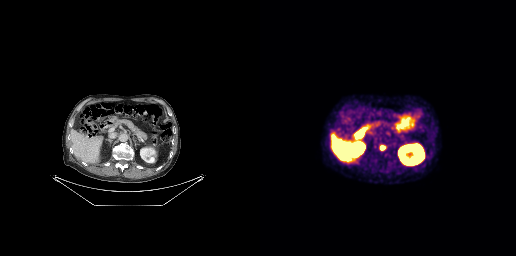
Findings: Coordinates are pixels of the whole 516×256 image, on the PET (right) panel. PSMA-avid tumor lesion bounding box (x0, y0)-(x1, y1): (380, 145)-(385, 150).
Technique: Paired axial CT (left) and PSMA PET (right), 18F tracer. slice 149 of 263. PET matrix 256×256, 2.7 mm in-plane voxel size.